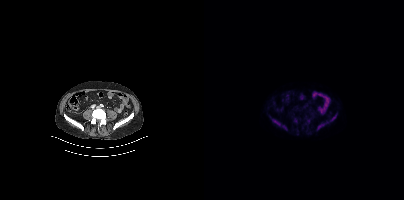
Coordinates are pixels of the whole 404×200 image, on the PET (right) panel. PSMA-avid tumor lesion bounding boxes:
| # | x0 | y0 | x1 | y1 |
|---|---|---|---|---|
| 1 | 272 | 119 | 280 | 125 |
| 2 | 317 | 123 | 324 | 129 |
| 3 | 330 | 114 | 336 | 121 |
| 4 | 282 | 125 | 287 | 129 |
Small PSMA-avid focus (2 to 4 PET voxels across) near (center x, center y): (327, 122).
Paired axial CT (left) and PSMA PET (right), 18F-PSMA tracer.